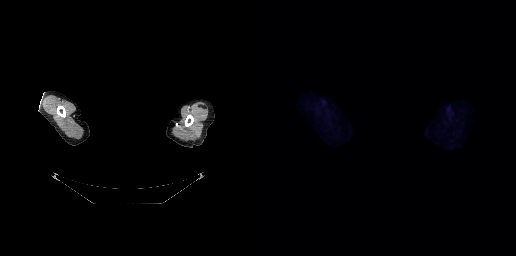
- Left: CT. Right: PSMA PET, same axial level, 18F-PSMA tracer
- acquired on GE Discovery 690
- slice position z = -57 mm
- privacy masking over the head, with the pixels inside a rectangle set to black
Findings: This slice has no annotated PSMA-avid lesion.